Left: CT. Right: PSMA PET, same axial level, 18F tracer. Acquired on Siemens Biograph mCT Flow 20. Slice position z = -826 mm. PET matrix 200×200, 4.1 mm in-plane voxel size.
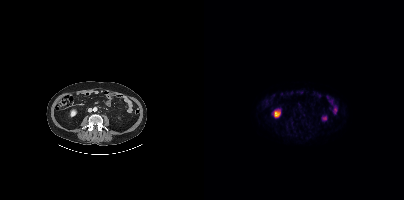
No tumor lesions annotated on this slice.